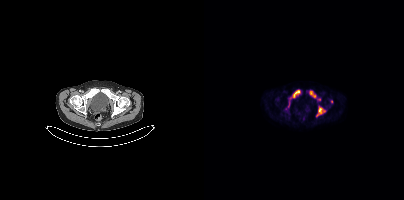
Coordinates are pixels of the whole 404×200 image, on the PET (right) panel. PSMA-avid tumor lesion bounding boxes:
| # | x0 | y0 | x1 | y1 |
|---|---|---|---|---|
| 1 | 290 | 89 | 300 | 99 |
| 2 | 317 | 106 | 325 | 115 |
| 3 | 309 | 90 | 316 | 98 |
| 4 | 288 | 101 | 289 | 107 |
Small PSMA-avid focus (2 to 4 PET voxels across) near (center x, center y): (319, 99).
Left: CT. Right: PSMA PET, same axial level, 18F-PSMA tracer. Acquired on Siemens Biograph mCT Flow 20. Slice position z = -1484 mm.